Paired axial CT (left) and PSMA PET (right), 18F tracer. Slice 118 of 419. PET matrix 200×200, 4.1 mm in-plane voxel size.
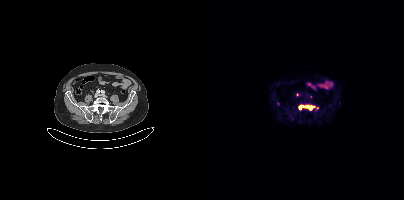
Coordinates are pixels of the whole 404×200 image, on the PET (right) panel. (showing 3 of 4 foci) Small PSMA-avid foci (2 to 4 PET voxels across) near (center x, center y): (310, 108), (299, 107), (306, 105).